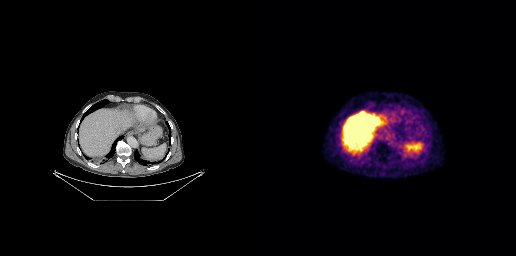
Left: CT. Right: PSMA PET, same axial level, [18F]PSMA-1007 tracer. Slice 160 of 263. PET matrix 256×256, 2.7 mm in-plane voxel size. This slice has no annotated PSMA-avid lesion.